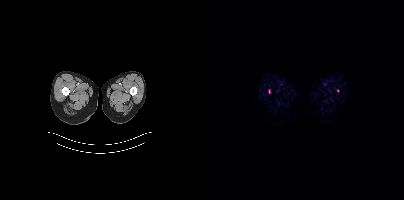
{"image_size":[404,200],"boxes_on":"pet_panel","coord_format":"x0,y0,x1,y1","lesion_bboxes":[],"small_foci_centers":[[269,91],[337,90]],"modality":"PSMA PET/CT","view":"axial","tracer":"18F"}